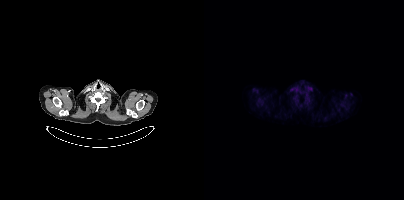
- Two-panel axial: CT | PSMA PET, [18F]PSMA-1007 tracer
- slice 373 of 431
Findings: Negative for PSMA-avid disease on this slice.